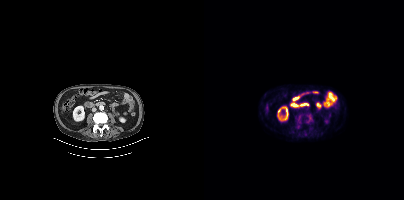
Only PSMA-avid lesion pieces thinner than 2 PET voxels on this slice (not listed).